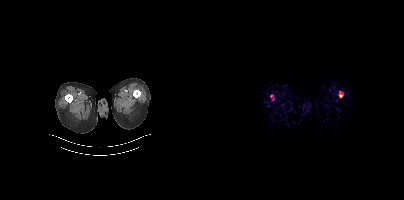
Technique: Two-panel axial: CT | PSMA PET, [68Ga]Ga-PSMA-11 tracer. slice position z = 266 mm.
Findings: Negative for PSMA-avid disease on this slice.